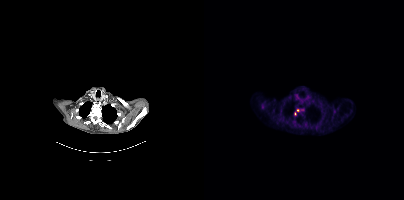
{"modality":"PSMA PET/CT","view":"axial","tracer":"18F-PSMA","image_size":[404,200],"boxes_on":"pet_panel","coord_format":"x0,y0,x1,y1","lesion_bboxes":[],"small_foci_centers":[[295,113],[298,110]]}